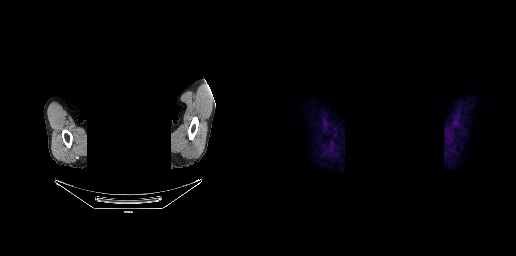
No PSMA-avid tumor lesions on this slice.
De-identified by setting a box covering the face to black before release.